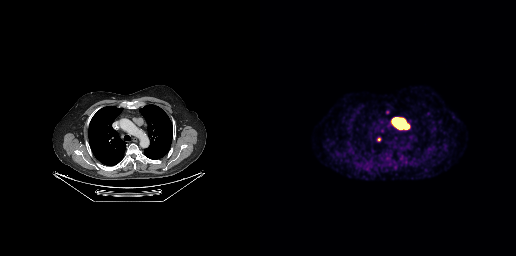
Two-panel axial: CT | PSMA PET, 18F tracer. Acquired on GE Discovery 690. PET matrix 256×256, 2.7 mm in-plane voxel size.
Coordinates are pixels of the whole 516×256 image, on the PET (right) panel. PSMA-avid tumor lesion bounding boxes (partial; 1 more focus not listed):
| # | x0 | y0 | x1 | y1 |
|---|---|---|---|---|
| 1 | 392 | 117 | 409 | 129 |
| 2 | 377 | 137 | 380 | 141 |